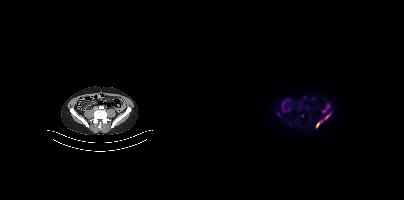
- Paired axial CT (left) and PSMA PET (right), 18F-PSMA tracer
- PET matrix 200×200, 4.1 mm in-plane voxel size
Findings: Coordinates are pixels of the whole 404×200 image, on the PET (right) panel. PSMA-avid tumor lesion bounding boxes (x0,y0,x1,y1): [316,120,322,127]; [324,114,330,119].